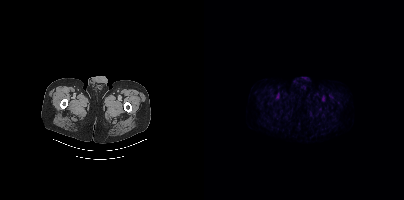
This slice has no annotated PSMA-avid lesion. Paired axial CT (left) and PSMA PET (right), [18F]PSMA-1007 tracer. Acquired on Siemens Biograph mCT Flow 20.